- Left: CT. Right: PSMA PET, same axial level, 68Ga-PSMA tracer
- slice position z = 261 mm
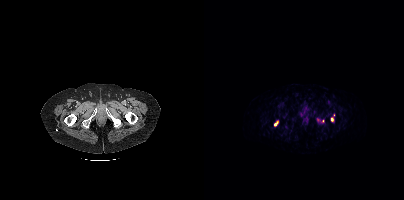
Findings: Coordinates are pixels of the whole 404×200 image, on the PET (right) panel. (showing 4 of 5 foci) PSMA-avid tumor lesion bounding box (x0, y0)-(x1, y1): (274, 121)-(278, 126). Small PSMA-avid foci (2 to 4 PET voxels across) near (center x, center y): (332, 119); (322, 121); (318, 120).